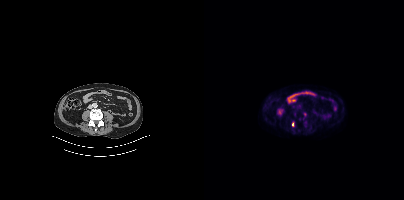
Technique: Paired axial CT (left) and PSMA PET (right), 18F-PSMA tracer. slice position z = -748 mm. PET matrix 200×200, 4.1 mm in-plane voxel size.
Findings: Only PSMA-avid lesion pieces thinner than 2 PET voxels on this slice (not listed).